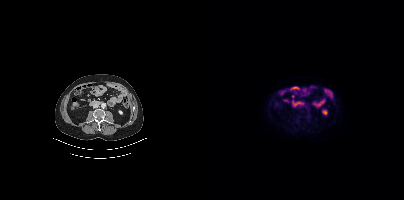
{"image_size":[404,200],"boxes_on":"pet_panel","coord_format":"x0,y0,x1,y1","psma_avid_lesions":false,"modality":"PSMA PET/CT","view":"axial","tracer":"[18F]PSMA-1007"}